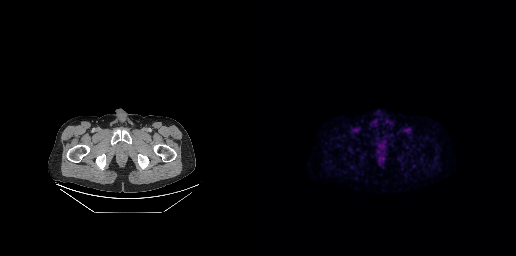
Negative for PSMA-avid disease on this slice.